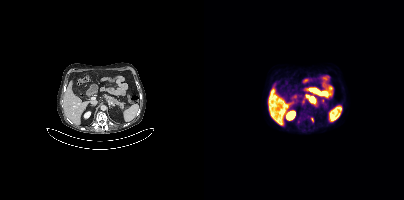
Coordinates are pixels of the whole 404×200 image, on the PET (right) panel. Small PSMA-avid foci (2 to 4 PET voxels across) near (center x, center y): (299, 121); (323, 100); (303, 101); (302, 116); (312, 119). Two-panel axial: CT | PSMA PET, 18F-PSMA tracer.